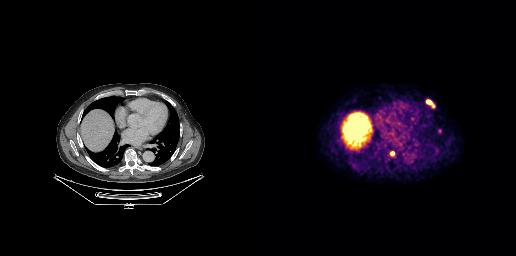
Findings: Coordinates are pixels of the whole 516×256 image, on the PET (right) panel. PSMA-avid tumor lesion bounding boxes (x1, y1, x2, y2): x1=426 y1=99 x2=435 y2=108; x1=389 y1=150 x2=395 y2=157; x1=438 y1=129 x2=441 y2=133.
- Paired axial CT (left) and PSMA PET (right), 18F tracer
- slice 183 of 263
- PET matrix 256×256, 2.7 mm in-plane voxel size